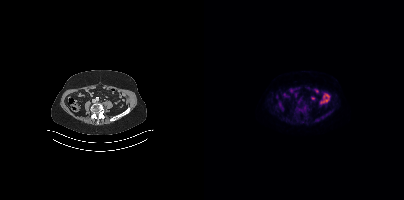
Findings: No tumor lesions annotated on this slice.
Technique: Paired axial CT (left) and PSMA PET (right), 18F-PSMA tracer. acquired on Siemens Biograph mCT Flow 20. PET matrix 200×200, 4.1 mm in-plane voxel size.